Technique: Paired axial CT (left) and PSMA PET (right), 18F-PSMA tracer. slice position z = -1491 mm. PET matrix 200×200, 4.1 mm in-plane voxel size.
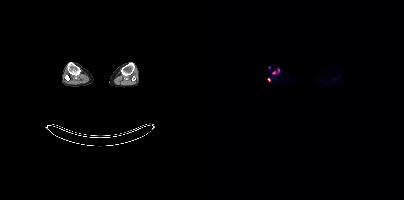
Findings: Coordinates are pixels of the whole 404×200 image, on the PET (right) panel. PSMA-avid tumor lesion bounding box (x0,y0,x1,y1): [278,68,279,72]. Small PSMA-avid foci (2 to 4 PET voxels across) near (center x, center y): (273, 72) (269, 67) (268, 79).